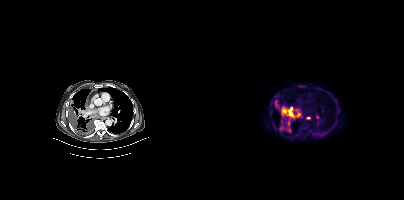
{"modality":"PSMA PET/CT","view":"axial","tracer":"18F","image_size":[404,200],"boxes_on":"pet_panel","coord_format":"x0,y0,x1,y1","partial":true,"lesion_bboxes":[[281,106,301,118],[280,120,291,132],[275,100,278,107],[299,85,305,87]],"small_foci_centers":[[305,127],[308,117]]}